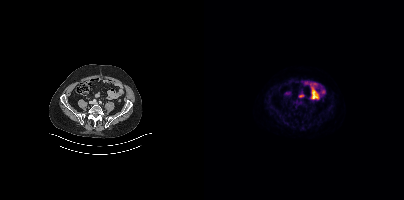
modality: PSMA PET/CT | tracer: 18F | view: axial
This slice has no annotated PSMA-avid lesion.